Paired axial CT (left) and PSMA PET (right), 18F-PSMA tracer. Slice 274 of 429.
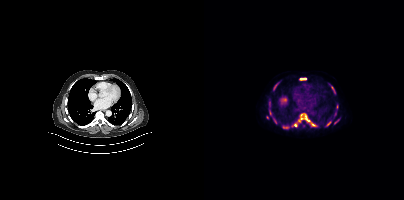
Coordinates are pixels of the whole 404×200 image, on the PET (right) panel. PSMA-avid tumor lesion bounding boxes (partial; 3 more foci not listed):
| # | x0 | y0 | x1 | y1 |
|---|---|---|---|---|
| 1 | 284 | 125 | 289 | 129 |
| 2 | 273 | 83 | 277 | 89 |
| 3 | 300 | 78 | 306 | 79 |
| 4 | 331 | 86 | 335 | 93 |
| 5 | 298 | 118 | 301 | 122 |
| 6 | 274 | 119 | 276 | 123 |
Small PSMA-avid foci (2 to 4 PET voxels across) near (center x, center y): (295, 125); (308, 120); (329, 123); (316, 125).